Technique: Paired axial CT (left) and PSMA PET (right), [68Ga]Ga-PSMA-11 tracer. acquired on Siemens Biograph 64-4R TruePoint.
Note: A rectangle over the head was blacked out to remove identifiable facial features.
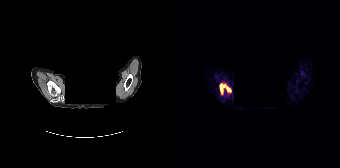
Findings: Coordinates are pixels of the whole 340×168 image, on the PET (right) panel. PSMA-avid tumor lesion bounding boxes (x1, y1, x2, y2): x1=220 y1=84 x2=225 y2=92; x1=227 y1=87 x2=230 y2=91.